Technique: Paired axial CT (left) and PSMA PET (right), 18F tracer. slice position z = -1654 mm.
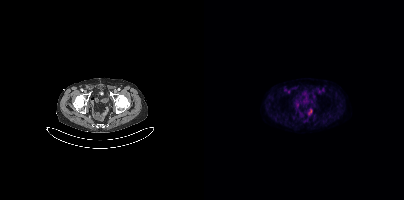
Findings: Negative for PSMA-avid disease on this slice.